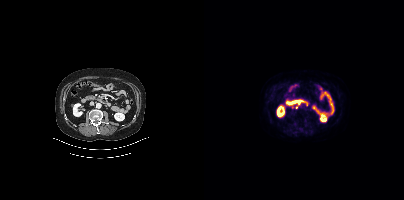
Technique: Two-panel axial: CT | PSMA PET, [18F]PSMA-1007 tracer.
Findings: Only PSMA-avid lesion pieces thinner than 2 PET voxels on this slice (not listed).